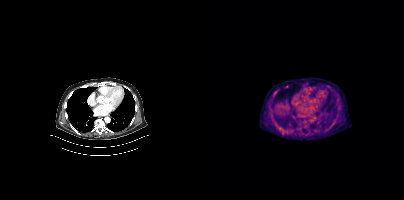
Only PSMA-avid lesion pieces thinner than 2 PET voxels on this slice (not listed).